Left: CT. Right: PSMA PET, same axial level, [68Ga]Ga-PSMA-11 tracer. Acquired on Siemens Biograph 64-4R TruePoint. Slice position z = -56 mm.
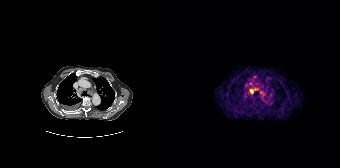
Coordinates are pixels of the whole 340×168 image, on the PET (right) panel. PSMA-avid tumor lesion bounding boxes:
| # | x0 | y0 | x1 | y1 |
|---|---|---|---|---|
| 1 | 249 | 88 | 258 | 93 |
Small PSMA-avid focus (2 to 4 PET voxels across) near (center x, center y): (250, 83).